De-identified by setting a rectangular region to black.
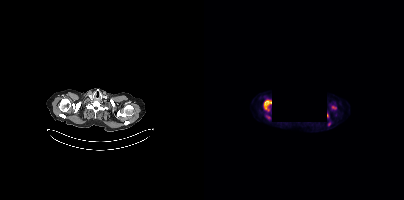
Coordinates are pixels of the whole 404×200 image, on the PET (right) panel. (showing 3 of 4 foci) PSMA-avid tumor lesion bounding box (x1, y1, x2, y2): x1=264 y1=100 x2=271 y2=110. Small PSMA-avid foci (2 to 4 PET voxels across) near (center x, center y): (333, 107) / (327, 115).